- Paired axial CT (left) and PSMA PET (right), 18F tracer
- slice 12 of 401
- PET matrix 200×200, 4.1 mm in-plane voxel size
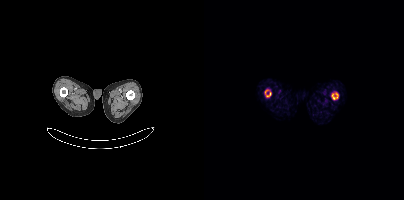
Findings: Coordinates are pixels of the whole 404×200 image, on the PET (right) panel. PSMA-avid tumor lesion bounding boxes (x0,y0,x1,y1): [331,92,338,99] [265,89,271,97].